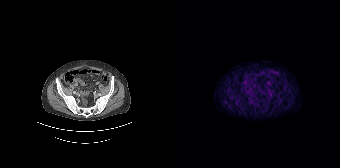
{"modality":"PSMA PET/CT","view":"axial","tracer":"68Ga","image_size":[340,168],"boxes_on":"pet_panel","coord_format":"x0,y0,x1,y1","psma_avid_lesions":false}